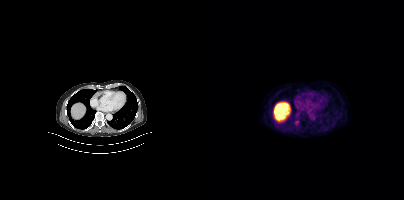
Left: CT. Right: PSMA PET, same axial level, 18F-PSMA tracer. Slice 263 of 423. PET matrix 200×200, 4.1 mm in-plane voxel size. Coordinates are pixels of the whole 404×200 image, on the PET (right) panel. Small PSMA-avid focus (2 to 4 PET voxels across) near (center x, center y): (296, 122).